Technique: Two-panel axial: CT | PSMA PET, 18F tracer. acquired on Siemens Biograph mCT Flow 20. slice position z = -664 mm.
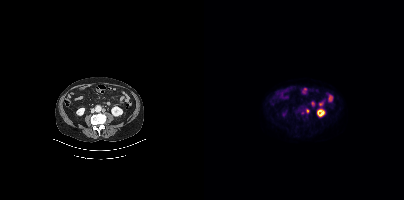
Findings: Coordinates are pixels of the whole 404×200 image, on the PET (right) panel. Small PSMA-avid focus (2 to 4 PET voxels across) near (center x, center y): (307, 110).